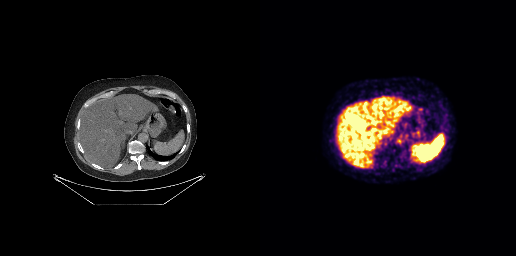
Negative for PSMA-avid disease on this slice.
modality: PSMA PET/CT | tracer: 18F | view: axial | PET matrix: 256×256